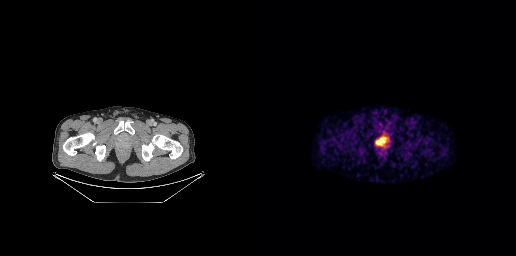
Coordinates are pixels of the whole 516×256 image, on the PET (right) panel. PSMA-avid tumor lesion bounding box (x1, y1, x2, y2): x1=376 y1=136 x2=387 y2=146.